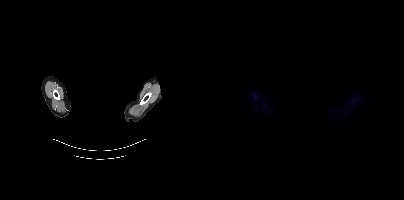
The head region is masked for de-identification.
Negative for PSMA-avid disease on this slice.